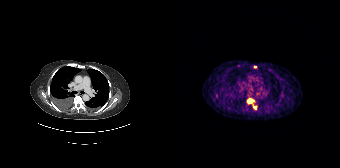
modality: PSMA PET/CT | tracer: [68Ga]Ga-PSMA-11 | view: axial
Coordinates are pixels of the whole 340×168 image, on the PET (right) panel. (showing 3 of 4 foci) PSMA-avid tumor lesion bounding box (x1, y1, x2, y2): x1=247 y1=98 x2=253 y2=103. Small PSMA-avid foci (2 to 4 PET voxels across) near (center x, center y): (254, 107) | (255, 66).